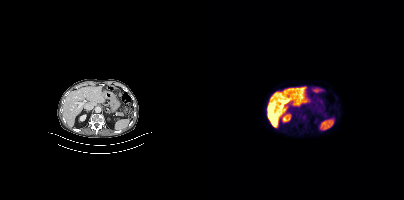
- Left: CT. Right: PSMA PET, same axial level, 18F tracer
- acquired on Siemens Biograph mCT Flow 20
Findings: No PSMA-avid tumor lesions on this slice.